The head region is masked for de-identification. Two-panel axial: CT | PSMA PET, 18F tracer. Slice position z = -858 mm.
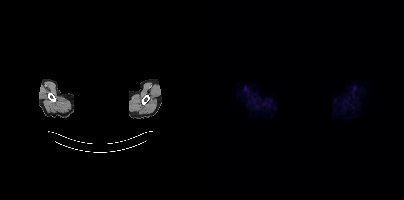
Negative for PSMA-avid disease on this slice.